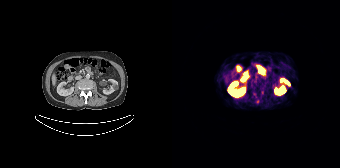
Technique: Two-panel axial: CT | PSMA PET, 68Ga tracer. slice position z = -984 mm.
Findings: Negative for PSMA-avid disease on this slice.